Technique: Left: CT. Right: PSMA PET, same axial level, 68Ga-PSMA tracer. slice 169 of 195.
Note: De-identified by setting a rectangular region to black.
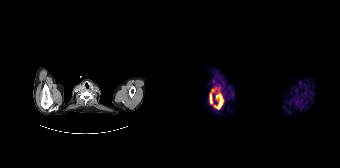
Findings: Coordinates are pixels of the whole 340×168 image, on the PET (right) panel. PSMA-avid tumor lesion bounding boxes (x0,y0,x1,y1): [214,91,223,109]; [209,89,214,104].